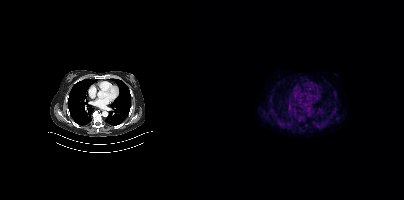
modality: PSMA PET/CT | tracer: 18F-PSMA | view: axial | PET matrix: 200×200
No PSMA-avid tumor lesions on this slice.